Facial anatomy redacted by setting a rectangular region of the head to black. Paired axial CT (left) and PSMA PET (right), [68Ga]Ga-PSMA-11 tracer. PET matrix 200×200, 4.1 mm in-plane voxel size.
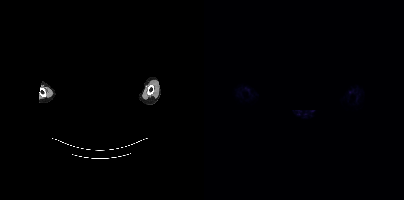
Negative for PSMA-avid disease on this slice.